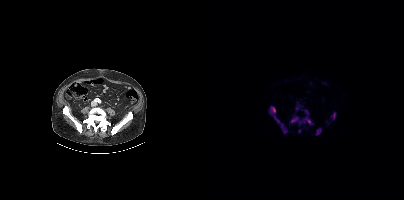
Technique: Two-panel axial: CT | PSMA PET, 18F-PSMA tracer. acquired on Siemens Biograph mCT Flow 20. slice 138 of 423.
Findings: Coordinates are pixels of the whole 404×200 image, on the PET (right) panel. PSMA-avid tumor lesion bounding boxes (x0,y0,x1,y1): [274,117,286,133]; [304,117,312,124]; [291,117,298,122]; [270,107,275,113]; [331,112,335,119]; [316,129,321,134]. Small PSMA-avid foci (2 to 4 PET voxels across) near (center x, center y): (306, 111); (300, 122); (297, 108); (299, 131).